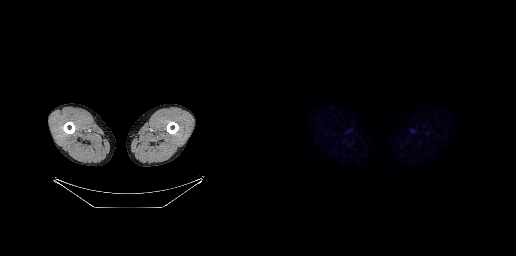
Findings: No PSMA-avid tumor lesions on this slice.
Technique: Left: CT. Right: PSMA PET, same axial level, [18F]PSMA-1007 tracer.